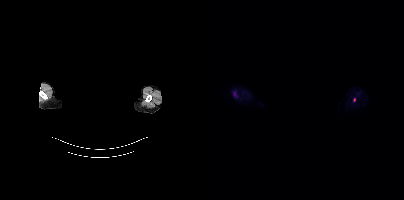
deidentification: rectangular block over head set to black | modality: PSMA PET/CT | tracer: [18F]PSMA-1007 | view: axial
Coordinates are pixels of the whole 404×200 image, on the PET (right) panel. Small PSMA-avid focus (2 to 4 PET voxels across) near (center x, center y): (354, 99).